Technique: Left: CT. Right: PSMA PET, same axial level, 18F tracer. slice position z = -1016 mm. PET matrix 200×200, 4.1 mm in-plane voxel size.
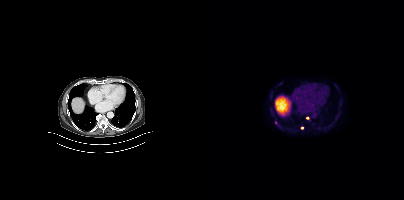
Findings: Coordinates are pixels of the whole 404×200 image, on the PET (right) panel. Small PSMA-avid focus (2 to 4 PET voxels across) near (center x, center y): (275, 122).